Left: CT. Right: PSMA PET, same axial level, 18F-PSMA tracer. Slice 2 of 387. PET matrix 200×200, 4.1 mm in-plane voxel size.
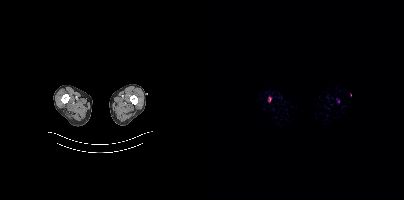
Coordinates are pixels of the whole 404×200 image, on the PET (right) panel. PSMA-avid tumor lesion bounding boxes:
| # | x0 | y0 | x1 | y1 |
|---|---|---|---|---|
| 1 | 268 | 98 | 271 | 102 |